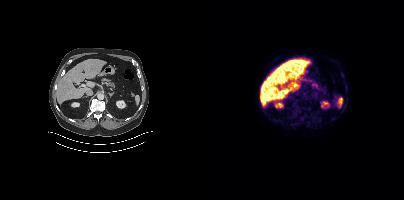
Negative for PSMA-avid disease on this slice.